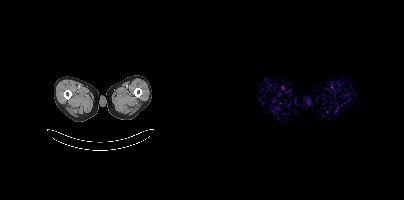
- Left: CT. Right: PSMA PET, same axial level, [68Ga]Ga-PSMA-11 tracer
- acquired on Siemens Biograph mCT Flow 20
- PET matrix 200×200, 4.1 mm in-plane voxel size
Findings: Negative for PSMA-avid disease on this slice.